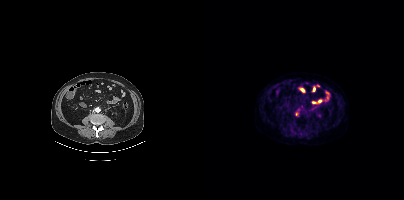
Only PSMA-avid lesion pieces thinner than 2 PET voxels on this slice (not listed).